- Paired axial CT (left) and PSMA PET (right), 18F tracer
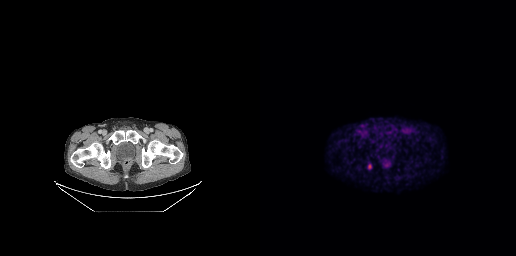
Findings: Coordinates are pixels of the whole 516×256 image, on the PET (right) panel. PSMA-avid tumor lesion bounding box (x1, y1, x2, y2): x1=368 y1=164 x2=371 y2=168.